Two-panel axial: CT | PSMA PET, 18F-PSMA tracer. PET matrix 200×200, 4.1 mm in-plane voxel size.
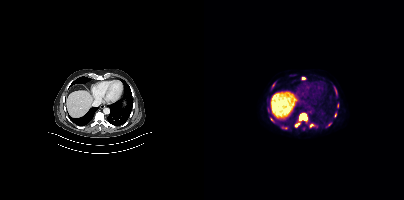
Coordinates are pixels of the whole 404×200 image, on the PET (right) panel. (showing 9 of 11 foci) PSMA-avid tumor lesion bounding boxes (x0, y0)-(x1, y1): (299, 113)-(307, 120) / (282, 126)-(287, 129) / (294, 123)-(298, 126). Small PSMA-avid foci (2 to 4 PET voxels across) near (center x, center y): (311, 125) / (303, 78) / (271, 119) / (273, 84) / (335, 114) / (336, 93).